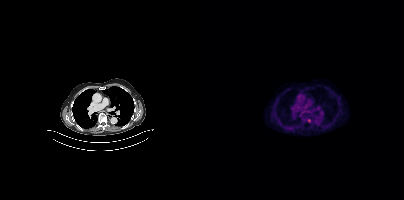
Coordinates are pixels of the whole 404×200 image, on the PET (right) panel. Small PSMA-avid focus (2 to 4 PET voxels across) near (center x, center y): (309, 120).